Technique: Two-panel axial: CT | PSMA PET, 18F-PSMA tracer.
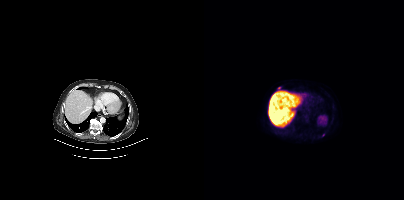
Findings: Coordinates are pixels of the whole 404×200 image, on the PET (right) panel. Small PSMA-avid foci (2 to 4 PET voxels across) near (center x, center y): (279, 88) / (323, 135).